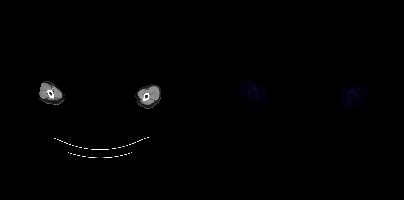
Negative for PSMA-avid disease on this slice.
modality: PSMA PET/CT | tracer: 18F-PSMA | view: axial | redaction: head region blacked out before release